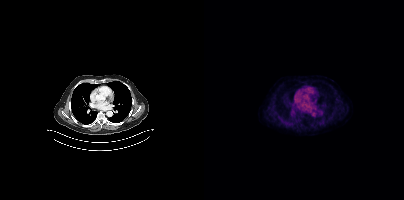
- Two-panel axial: CT | PSMA PET, 18F tracer
- slice 266 of 393
- PET matrix 200×200, 4.1 mm in-plane voxel size
Findings: No tumor lesions annotated on this slice.